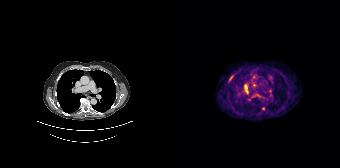
Findings: Coordinates are pixels of the whole 340×168 image, on the PET (right) panel. PSMA-avid tumor lesion bounding box (x1, y1, x2, y2): x1=229 y1=75 x2=233 y2=81. Small PSMA-avid focus (2 to 4 PET voxels across) near (center x, center y): (263, 108).
- Left: CT. Right: PSMA PET, same axial level, 68Ga tracer